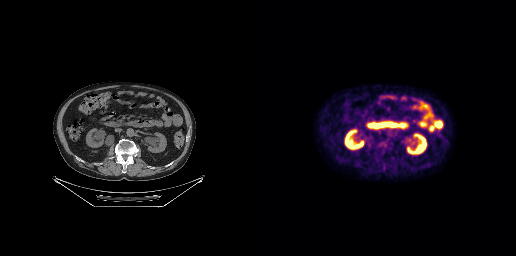
This slice has no annotated PSMA-avid lesion.